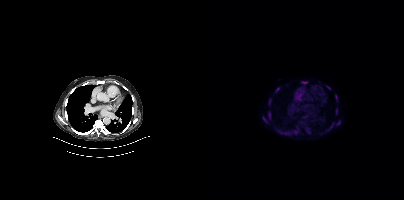
{"modality":"PSMA PET/CT","view":"axial","tracer":"18F-PSMA","image_size":[404,200],"boxes_on":"pet_panel","coord_format":"x0,y0,x1,y1","partial":true,"lesion_bboxes":[[268,98,271,105],[268,112,270,118],[263,117,266,122],[302,82,307,83],[335,95,337,99]],"small_foci_centers":[[277,89],[329,88],[301,122],[336,112],[306,127],[297,127]]}